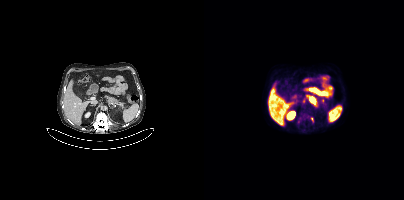
Two-panel axial: CT | PSMA PET, 18F tracer. Slice 206 of 395. Coordinates are pixels of the whole 404×200 image, on the PET (right) panel. PSMA-avid tumor lesion bounding boxes (x0, y0)-(x1, y1): (298, 119)-(301, 123) | (311, 117)-(313, 121). Small PSMA-avid foci (2 to 4 PET voxels across) near (center x, center y): (302, 116) | (304, 100) | (323, 100).